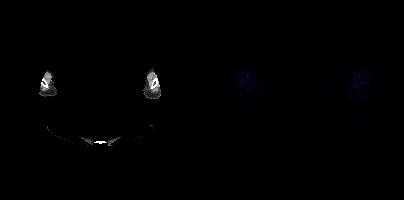
This slice has no annotated PSMA-avid lesion. Left: CT. Right: PSMA PET, same axial level, 18F-PSMA tracer. PET matrix 200×200, 4.1 mm in-plane voxel size. Privacy masking over the head, with the pixels inside a rectangle set to black.